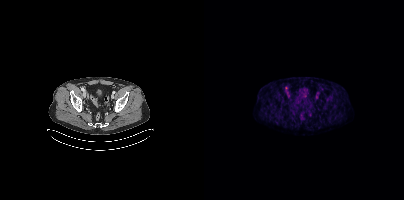
Only PSMA-avid lesion pieces thinner than 2 PET voxels on this slice (not listed).